Paired axial CT (left) and PSMA PET (right), [18F]PSMA-1007 tracer. Slice position z = -1390 mm. PET matrix 200×200, 4.1 mm in-plane voxel size.
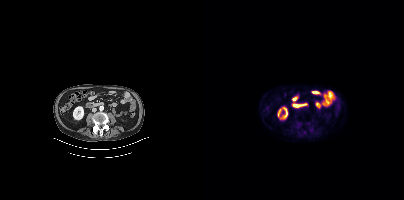
No PSMA-avid tumor lesions on this slice.